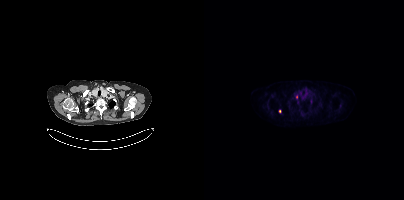
Two-panel axial: CT | PSMA PET, 18F-PSMA tracer. Acquired on Siemens Biograph mCT Flow 20. Slice position z = 434 mm. PET matrix 200×200, 4.1 mm in-plane voxel size. Coordinates are pixels of the whole 404×200 image, on the PET (right) panel. Small PSMA-avid foci (2 to 4 PET voxels across) near (center x, center y): (279, 111); (296, 96).